Two-panel axial: CT | PSMA PET, [18F]PSMA-1007 tracer. Slice position z = -1398 mm.
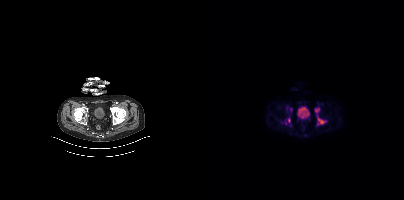
Coordinates are pixels of the whole 404×200 image, on the PET (right) panel. PSMA-avid tumor lesion bounding boxes:
| # | x0 | y0 | x1 | y1 |
|---|---|---|---|---|
| 1 | 314 | 107 | 326 | 124 |
| 2 | 288 | 118 | 290 | 122 |
Small PSMA-avid foci (2 to 4 PET voxels across) near (center x, center y): (290, 109); (285, 123).